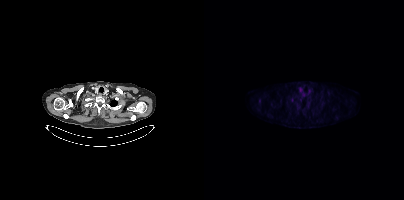
- Left: CT. Right: PSMA PET, same axial level, [18F]PSMA-1007 tracer
- acquired on Siemens Biograph mCT Flow 20
Findings: Only PSMA-avid lesion pieces thinner than 2 PET voxels on this slice (not listed).